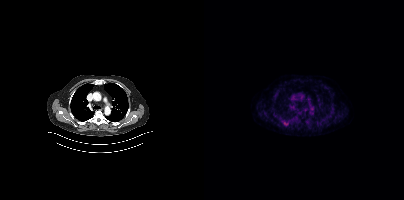
Coordinates are pixels of the whole 404×200 image, on the PET (right) panel. PSMA-avid tumor lesion bounding boxes (partial; 1 more focus not listed):
| # | x0 | y0 | x1 | y1 |
|---|---|---|---|---|
| 1 | 282 | 121 | 287 | 125 |
Two-panel axial: CT | PSMA PET, 18F-PSMA tracer. Acquired on Siemens Biograph mCT Flow 20.